Technique: Left: CT. Right: PSMA PET, same axial level, 18F tracer. acquired on Siemens Biograph mCT Flow 20. slice position z = -330 mm.
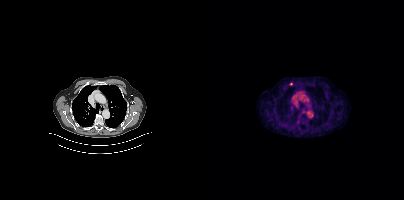
Findings: Coordinates are pixels of the whole 404×200 image, on the PET (right) panel. Small PSMA-avid focus (2 to 4 PET voxels across) near (center x, center y): (290, 83).